- the face region was removed for patient privacy by blanking a rectangle over the head
- Paired axial CT (left) and PSMA PET (right), 18F-PSMA tracer
- slice 413 of 454
- PET matrix 200×200, 4.1 mm in-plane voxel size
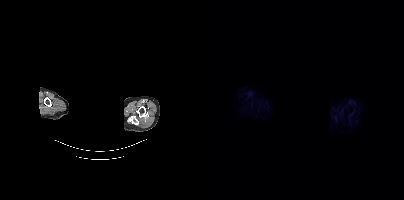
Findings: Negative for PSMA-avid disease on this slice.